Technique: Two-panel axial: CT | PSMA PET, 18F-PSMA tracer. PET matrix 200×200, 4.1 mm in-plane voxel size.
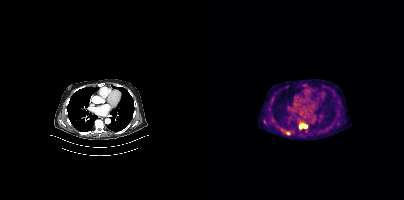
Findings: Coordinates are pixels of the whole 404×200 image, on the PET (right) panel. PSMA-avid tumor lesion bounding box (x0, y0)-(x1, y1): (299, 124)-(306, 128). Small PSMA-avid focus (2 to 4 PET voxels across) near (center x, center y): (288, 133).